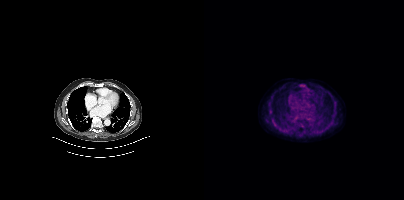
{"modality":"PSMA PET/CT","view":"axial","tracer":"18F-PSMA","image_size":[404,200],"boxes_on":"pet_panel","coord_format":"x0,y0,x1,y1","lesion_bboxes":[],"small_foci_centers":[[302,125]]}